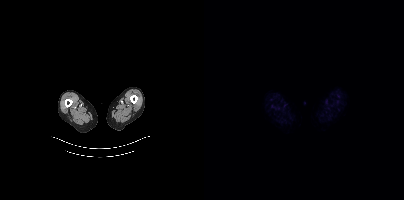
This slice has no annotated PSMA-avid lesion.